Two-panel axial: CT | PSMA PET, [18F]PSMA-1007 tracer. Acquired on Siemens Biograph mCT Flow 20. Slice 326 of 431. PET matrix 200×200, 4.1 mm in-plane voxel size.
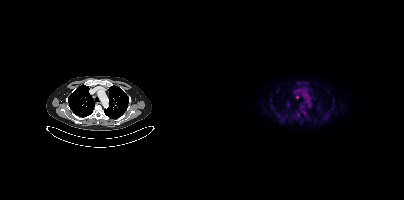
Coordinates are pixels of the whole 404×200 image, on the PET (right) panel. Small PSMA-avid foci (2 to 4 PET voxels across) near (center x, center y): (304, 112) / (298, 114) / (297, 97) / (301, 107).